- the face region was removed for patient privacy by blanking a rectangle over the head
- Left: CT. Right: PSMA PET, same axial level, [18F]PSMA-1007 tracer
- PET matrix 200×200, 4.1 mm in-plane voxel size
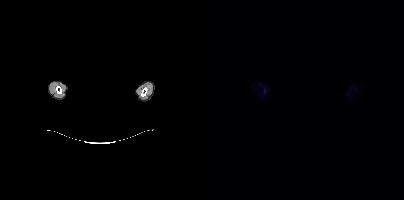
Findings: No PSMA-avid tumor lesions on this slice.